- Left: CT. Right: PSMA PET, same axial level, 18F-PSMA tracer
- PET matrix 200×200, 4.1 mm in-plane voxel size
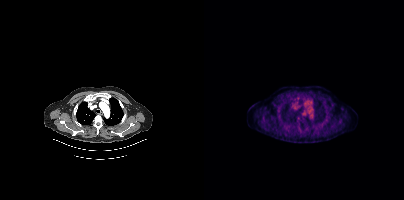
Findings: This slice has no annotated PSMA-avid lesion.